Paired axial CT (left) and PSMA PET (right), 18F tracer. Slice 330 of 387. De-identified by setting a box covering the face to black before release.
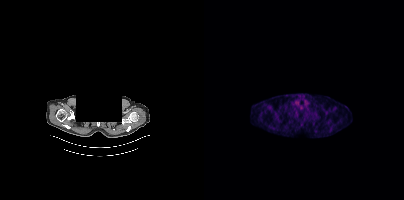
No tumor lesions annotated on this slice.